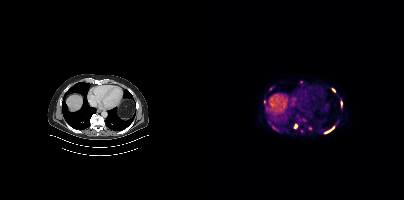
Coordinates are pixels of the whole 404×200 image, on the PET (right) panel. PSMA-avid tumor lesion bounding boxes:
| # | x0 | y0 | x1 | y1 |
|---|---|---|---|---|
| 1 | 294 | 124 | 297 | 128 |
| 2 | 327 | 127 | 334 | 132 |
| 3 | 341 | 101 | 342 | 105 |
Small PSMA-avid focus (2 to 4 PET voxels across) near (center x, center y): (333, 90).
Paired axial CT (left) and PSMA PET (right), 18F tracer.